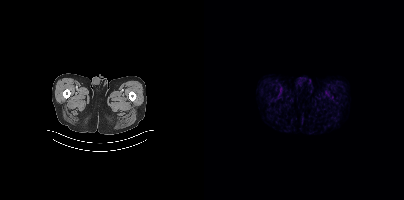
modality: PSMA PET/CT | tracer: 68Ga | view: axial
No tumor lesions annotated on this slice.